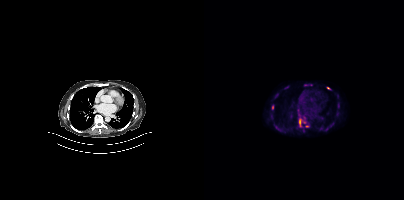
Coordinates are pixels of the whole 404×200 image, on the PET (right) panel. PSMA-avid tumor lesion bounding boxes (partial; 1 more focus not listed):
| # | x0 | y0 | x1 | y1 |
|---|---|---|---|---|
| 1 | 299 | 119 | 301 | 126 |
| 2 | 302 | 120 | 306 | 123 |
Small PSMA-avid foci (2 to 4 PET voxels across) near (center x, center y): (328, 88); (272, 106); (307, 126); (326, 129).
Paired axial CT (left) and PSMA PET (right), 18F tracer. Acquired on Siemens Biograph mCT Flow 20. Slice position z = -1102 mm.